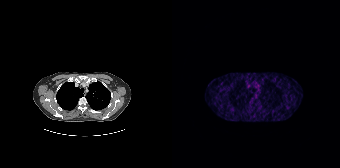
Left: CT. Right: PSMA PET, same axial level, 68Ga tracer. Only PSMA-avid lesion pieces thinner than 2 PET voxels on this slice (not listed).